- Paired axial CT (left) and PSMA PET (right), [68Ga]Ga-PSMA-11 tracer
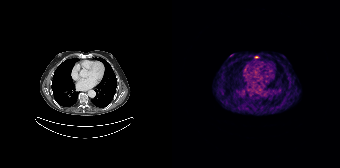
Findings: Coordinates are pixels of the whole 340×168 image, on the PET (right) panel. PSMA-avid tumor lesion bounding box (x0, y0)-(x1, y1): (254, 56)-(259, 58).